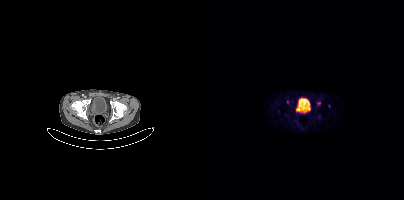
Only PSMA-avid lesion pieces thinner than 2 PET voxels on this slice (not listed).